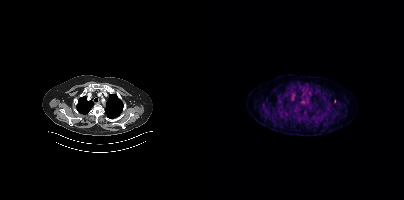
modality: PSMA PET/CT | tracer: 18F-PSMA | view: axial
Coordinates are pixels of the whole 404×200 image, on the PET (right) panel. Small PSMA-avid focus (2 to 4 PET voxels across) near (center x, center y): (334, 101).